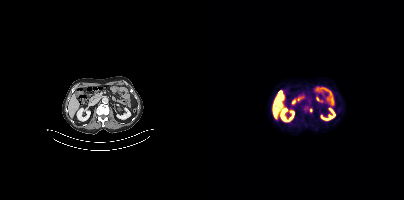
Coordinates are pixels of the whole 404×200 image, on the PET (right) panel. Small PSMA-avid focus (2 to 4 PET voxels across) near (center x, center y): (311, 110).